Paired axial CT (left) and PSMA PET (right), 18F-PSMA tracer. PET matrix 256×256, 2.7 mm in-plane voxel size.
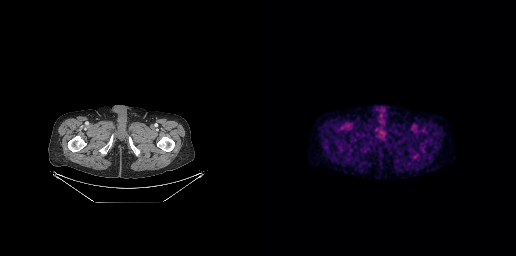
No PSMA-avid tumor lesions on this slice.